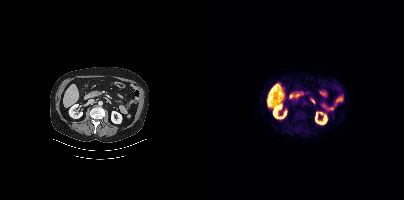
{"image_size":[404,200],"boxes_on":"pet_panel","coord_format":"x0,y0,x1,y1","psma_avid_lesions":false,"modality":"PSMA PET/CT","view":"axial","tracer":"[18F]PSMA-1007"}